modality: PSMA PET/CT | tracer: 18F | view: axial
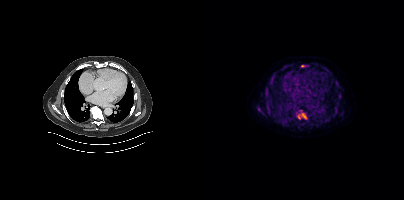
Coordinates are pixels of the whole 404×200 image, on the PET (right) panel. (showing 10 of 12 foci) PSMA-avid tumor lesion bounding boxes (x0,y0,x1,y1): [299,109,305,115] [265,103,270,108] [271,72,277,78] [322,66,326,70] [265,87,268,91] [301,65,305,67] [333,113,336,117]. Small PSMA-avid foci (2 to 4 PET voxels across) near (center x, center y): (336, 82) (271, 115) (342, 114).